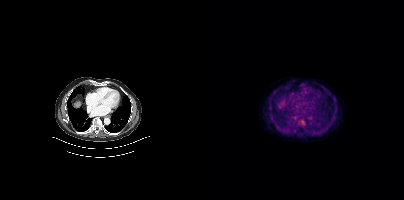
Paired axial CT (left) and PSMA PET (right), 18F-PSMA tracer. Slice position z = 295 mm. PET matrix 200×200, 4.1 mm in-plane voxel size.
Coordinates are pixels of the whole 404×200 image, on the PET (right) panel. PSMA-avid tumor lesion bounding boxes:
| # | x0 | y0 | x1 | y1 |
|---|---|---|---|---|
| 1 | 300 | 120 | 304 | 124 |